Technique: Paired axial CT (left) and PSMA PET (right), 68Ga tracer. slice 206 of 263.
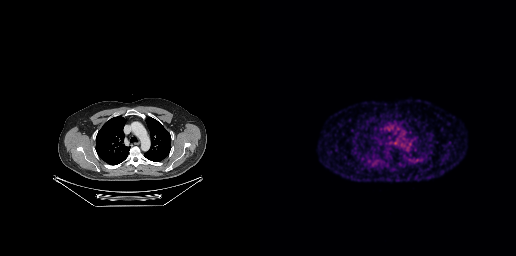
Findings: No PSMA-avid tumor lesions on this slice.